Technique: Left: CT. Right: PSMA PET, same axial level, [18F]PSMA-1007 tracer. acquired on GE Discovery 690. PET matrix 256×256, 2.7 mm in-plane voxel size.
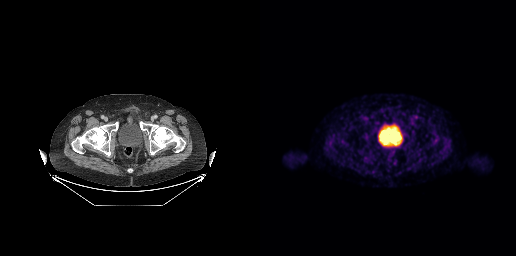
Findings: No PSMA-avid tumor lesions on this slice.